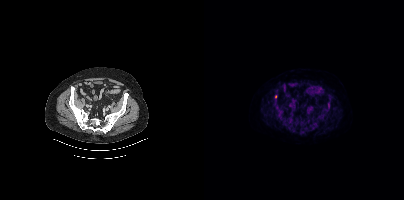
Coordinates are pixels of the whole 404×200 image, on the PET (right) panel. Small PSMA-avid focus (2 to 4 PET voxels across) near (center x, center y): (275, 96). Paired axial CT (left) and PSMA PET (right), 18F tracer. PET matrix 200×200, 4.1 mm in-plane voxel size.